Left: CT. Right: PSMA PET, same axial level, [18F]PSMA-1007 tracer. Acquired on Siemens Biograph mCT Flow 20. PET matrix 200×200, 4.1 mm in-plane voxel size.
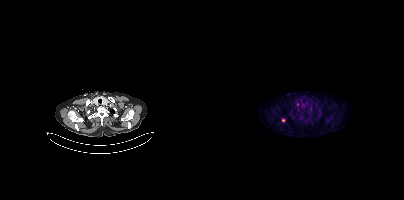
Coordinates are pixels of the whole 404×200 image, on the PET (right) panel. Small PSMA-avid foci (2 to 4 PET voxels across) near (center x, center y): (283, 120); (297, 104).